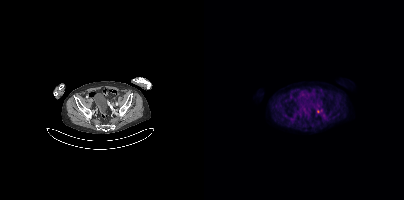
modality: PSMA PET/CT | tracer: 18F-PSMA | view: axial | PET matrix: 200×200
Coordinates are pixels of the whole 404×200 image, on the PET (right) panel. (showing 1 of 2 foci) Small PSMA-avid focus (2 to 4 PET voxels across) near (center x, center y): (317, 111).